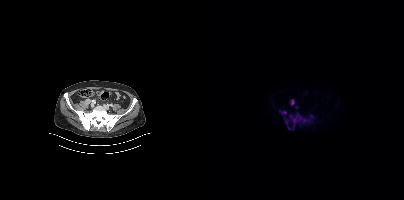
Coordinates are pixels of the whole 404×200 image, on the PET (right) panel. PSMA-avid tumor lesion bounding boxes (x0,y0,x1,y1): [284,113,313,129]; [282,111,286,114]; [292,100,294,104]. Paired axial CT (left) and PSMA PET (right), [18F]PSMA-1007 tracer. Slice 121 of 395.